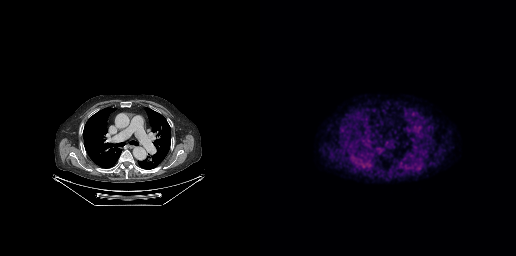
Two-panel axial: CT | PSMA PET, 18F-PSMA tracer. Slice position z = -215 mm. PET matrix 256×256, 2.7 mm in-plane voxel size. Only PSMA-avid lesion pieces thinner than 2 PET voxels on this slice (not listed).